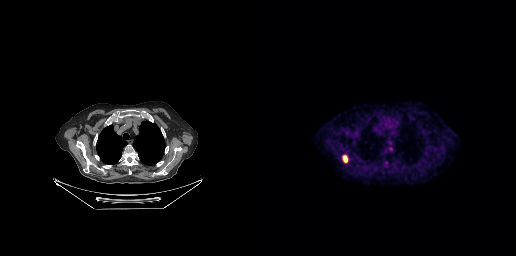
Left: CT. Right: PSMA PET, same axial level, [18F]PSMA-1007 tracer. Slice position z = -160 mm.
Coordinates are pixels of the whole 516×256 image, on the PET (right) panel. PSMA-avid tumor lesion bounding boxes:
| # | x0 | y0 | x1 | y1 |
|---|---|---|---|---|
| 1 | 343 | 155 | 347 | 162 |